Technique: Paired axial CT (left) and PSMA PET (right), 68Ga tracer. acquired on GE Discovery 690.
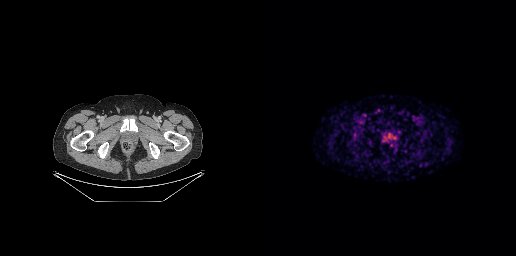
Findings: Coordinates are pixels of the whole 516×256 image, on the PET (right) panel. (showing 1 of 3 foci) Small PSMA-avid focus (2 to 4 PET voxels across) near (center x, center y): (391, 144).